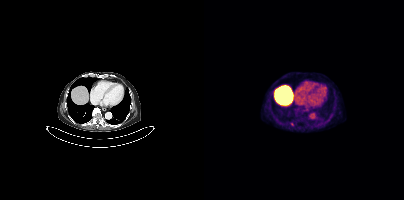
- Left: CT. Right: PSMA PET, same axial level, 18F-PSMA tracer
- acquired on Siemens Biograph mCT Flow 20
- slice position z = -1270 mm
- PET matrix 200×200, 4.1 mm in-plane voxel size
Findings: Coordinates are pixels of the whole 404×200 image, on the PET (right) panel. Small PSMA-avid focus (2 to 4 PET voxels across) near (center x, center y): (292, 123).